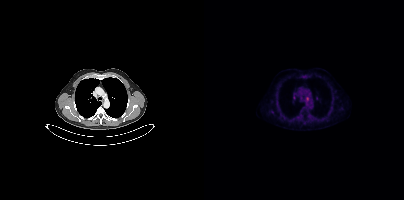
{"modality":"PSMA PET/CT","view":"axial","tracer":"18F-PSMA","image_size":[404,200],"boxes_on":"pet_panel","coord_format":"x0,y0,x1,y1","lesion_bboxes":[],"small_foci_centers":[[307,98]]}